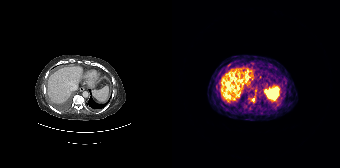
- Two-panel axial: CT | PSMA PET, 68Ga tracer
- acquired on Siemens Biograph 64-4R TruePoint
- PET matrix 168×168, 4.1 mm in-plane voxel size
Findings: Coordinates are pixels of the whole 340×168 image, on the PET (right) panel. Small PSMA-avid foci (2 to 4 PET voxels across) near (center x, center y): (252, 63) | (228, 65) | (253, 99).